Left: CT. Right: PSMA PET, same axial level, 68Ga tracer. Slice position z = -678 mm. PET matrix 168×168, 4.1 mm in-plane voxel size.
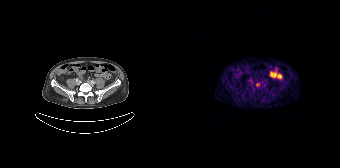
Coordinates are pixels of the whole 340×168 image, on the PET (right) panel. Small PSMA-avid focus (2 to 4 PET voxels across) near (center x, center y): (257, 84).